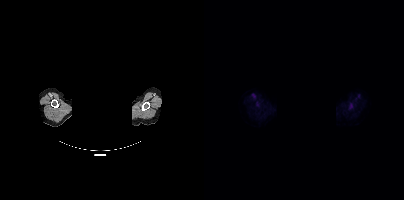
The face region was removed for patient privacy by blanking a rectangle over the head. Two-panel axial: CT | PSMA PET, [18F]PSMA-1007 tracer. Acquired on Siemens Biograph mCT Flow 20. PET matrix 200×200, 4.1 mm in-plane voxel size. Coordinates are pixels of the whole 404×200 image, on the PET (right) panel. PSMA-avid tumor lesion bounding box (x1, y1, x2, y2): x1=348 y1=104 x2=353 y2=108.